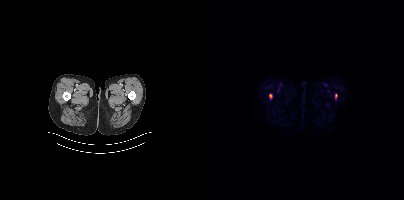
{"modality":"PSMA PET/CT","view":"axial","tracer":"18F-PSMA","image_size":[404,200],"boxes_on":"pet_panel","coord_format":"x0,y0,x1,y1","lesion_bboxes":[[269,94,271,98]],"small_foci_centers":[[336,95]]}